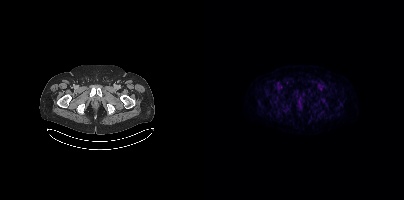
- Two-panel axial: CT | PSMA PET, [18F]PSMA-1007 tracer
- slice position z = -745 mm
Findings: Coordinates are pixels of the whole 404×200 image, on the PET (right) panel. Small PSMA-avid focus (2 to 4 PET voxels across) near (center x, center y): (322, 87).